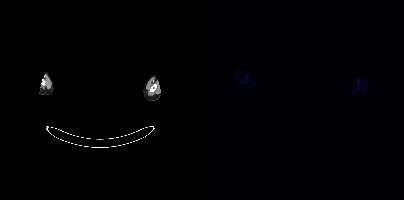
Left: CT. Right: PSMA PET, same axial level, 18F tracer. A rectangular block over the head has been blanked out for de-identification. This slice has no annotated PSMA-avid lesion.